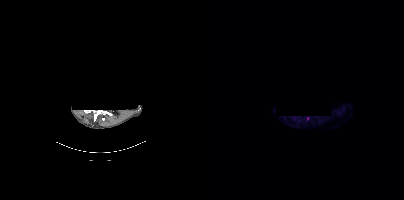
Coordinates are pixels of the whole 404×200 image, on the PET (right) panel. Small PSMA-avid focus (2 to 4 PET voxels across) near (center x, center y): (307, 118). Paired axial CT (left) and PSMA PET (right), 18F-PSMA tracer. Slice 342 of 403. PET matrix 200×200, 4.1 mm in-plane voxel size. An anonymization step blacked out a rectangle over the head in this scan.